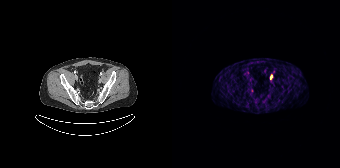
{"modality":"PSMA PET/CT","view":"axial","tracer":"68Ga-PSMA","image_size":[340,168],"boxes_on":"pet_panel","coord_format":"x0,y0,x1,y1","lesion_bboxes":[[270,75,272,79]]}